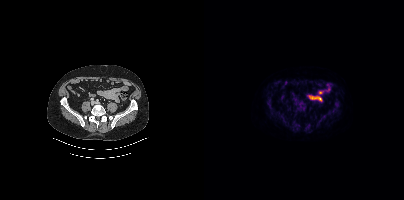
Coordinates are pixels of the whole 404×200 image, on the PET (right) panel. (showing 5 of 6 foci) PSMA-avid tumor lesion bounding boxes (x1, y1, x2, y2): x1=266 y1=98 x2=272 y2=107 | x1=297 y1=105 x2=304 y2=111 | x1=327 y1=110 x2=331 y2=114. Small PSMA-avid foci (2 to 4 PET voxels across) near (center x, center y): (337, 105) | (277, 111).